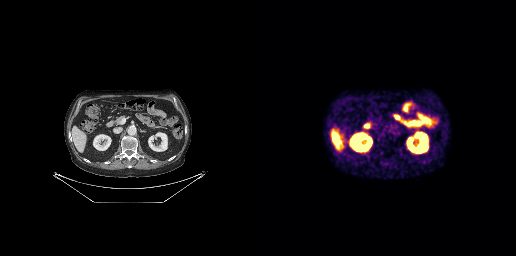
{"modality":"PSMA PET/CT","view":"axial","tracer":"68Ga","image_size":[516,256],"boxes_on":"pet_panel","coord_format":"x0,y0,x1,y1","psma_avid_lesions":false}